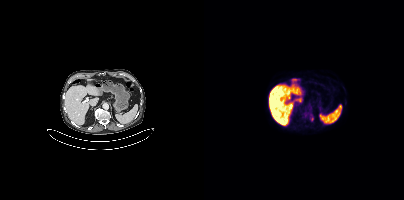
Technique: Left: CT. Right: PSMA PET, same axial level, 18F-PSMA tracer. slice position z = -1159 mm.
Findings: Coordinates are pixels of the whole 404×200 image, on the PET (right) panel. (showing 1 of 2 foci) Small PSMA-avid focus (2 to 4 PET voxels across) near (center x, center y): (305, 112).